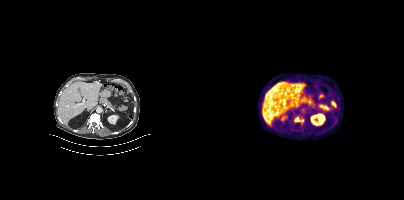
- Two-panel axial: CT | PSMA PET, 18F-PSMA tracer
- acquired on Siemens Biograph mCT Flow 20
- PET matrix 200×200, 4.1 mm in-plane voxel size
Findings: Coordinates are pixels of the whole 404×200 image, on the PET (right) panel. PSMA-avid tumor lesion bounding box (x0,y0,x1,y1): [295,118,299,121]. Small PSMA-avid focus (2 to 4 PET voxels across) near (center x, center y): (302, 120).